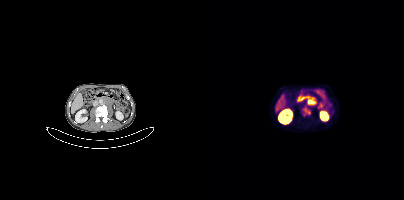
modality: PSMA PET/CT | tracer: 68Ga-PSMA | view: axial
Coordinates are pixels of the whole 404×200 image, on the PET (right) panel. PSMA-avid tumor lesion bounding boxes (x1, y1, x2, y2): x1=305 y1=96 x2=316 y2=104; x1=302 y1=106 x2=310 y2=115.